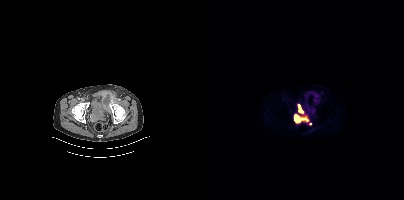
- Two-panel axial: CT | PSMA PET, [18F]PSMA-1007 tracer
- slice 75 of 427
- PET matrix 200×200, 4.1 mm in-plane voxel size
Findings: Coordinates are pixels of the whole 404×200 image, on the PET (right) panel. PSMA-avid tumor lesion bounding boxes (x1, y1, x2, y2): x1=294 y1=114 x2=308 y2=122; x1=298 y1=104 x2=303 y2=113. Small PSMA-avid focus (2 to 4 PET voxels across) near (center x, center y): (310, 123).